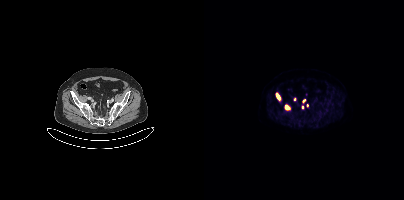
Coordinates are pixels of the whole 404×200 image, on the PET (right) panel. PSMA-avid tumor lesion bounding boxes (x0, y0)-(x1, y1): (285, 105)-(289, 109) / (276, 93)-(279, 98). Small PSMA-avid foci (2 to 4 PET voxels across) near (center x, center y): (304, 100) / (302, 107) / (294, 99) / (307, 105).